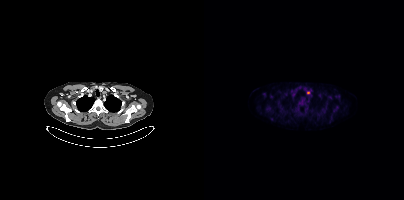
- Two-panel axial: CT | PSMA PET, 18F-PSMA tracer
- slice position z = -987 mm
- PET matrix 200×200, 4.1 mm in-plane voxel size
Findings: Coordinates are pixels of the whole 404×200 image, on the PET (right) panel. Small PSMA-avid focus (2 to 4 PET voxels across) near (center x, center y): (308, 92).